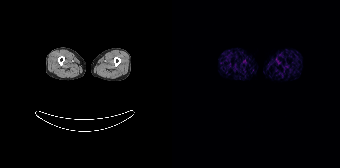
Technique: Left: CT. Right: PSMA PET, same axial level, 68Ga-PSMA tracer. acquired on Siemens Biograph 64-4R TruePoint. PET matrix 168×168, 4.1 mm in-plane voxel size.
Findings: No PSMA-avid tumor lesions on this slice.